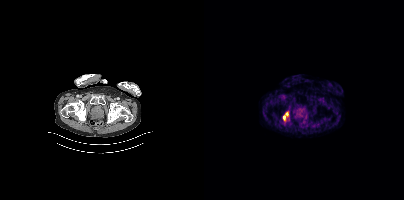
Coordinates are pixels of the whole 404×200 image, on the PET (right) panel. PSMA-avid tumor lesion bounding box (x0, y0)-(x1, y1): (283, 112)-(288, 120).
modality: PSMA PET/CT | tracer: 18F-PSMA | view: axial | PET matrix: 200×200